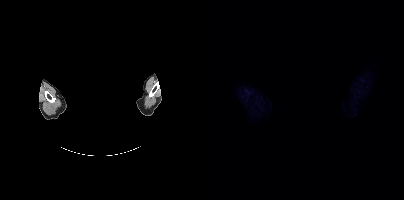
A rectangle over the head was blacked out to remove identifiable facial features. Paired axial CT (left) and PSMA PET (right), 18F tracer. Acquired on Siemens Biograph mCT Flow 20. Slice position z = -917 mm. No tumor lesions annotated on this slice.